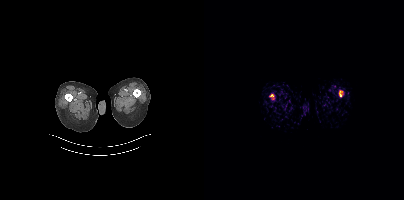
Findings: No tumor lesions annotated on this slice.
- Left: CT. Right: PSMA PET, same axial level, 68Ga-PSMA tracer
- acquired on Siemens Biograph mCT Flow 20
- PET matrix 200×200, 4.1 mm in-plane voxel size